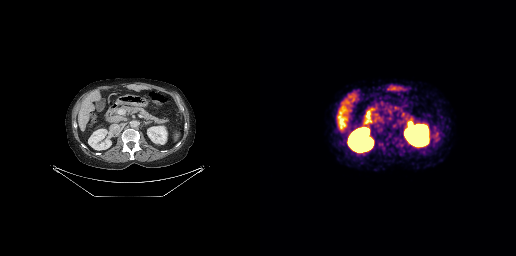
Technique: Two-panel axial: CT | PSMA PET, 68Ga tracer. slice position z = -624 mm. PET matrix 256×256, 2.7 mm in-plane voxel size.
Findings: Coordinates are pixels of the whole 516×256 image, on the PET (right) panel. PSMA-avid tumor lesion bounding box (x0,y0,x1,y1): [409,122,411,126].